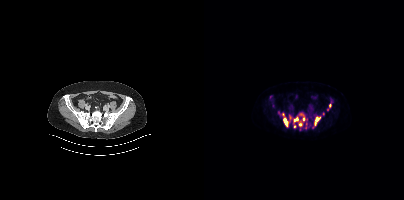
Coordinates are pixels of the whole 404×200 image, on the PET (right) panel. PSMA-avid tumor lesion bounding boxes (partial; 3 more foci not listed):
| # | x0 | y0 | x1 | y1 |
|---|---|---|---|---|
| 1 | 283 | 118 | 288 | 126 |
| 2 | 315 | 117 | 320 | 125 |
| 3 | 294 | 117 | 298 | 121 |
Small PSMA-avid foci (2 to 4 PET voxels across) near (center x, center y): (300, 124); (303, 119); (294, 126); (329, 105).
Paired axial CT (left) and PSMA PET (right), [18F]PSMA-1007 tracer. Acquired on Siemens Biograph mCT Flow 20.